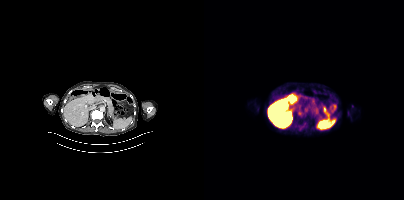
modality: PSMA PET/CT | tracer: [18F]PSMA-1007 | view: axial | PET matrix: 200×200
Coordinates are pixels of the whole 404×200 image, on the PET (right) panel. Small PSMA-avid focus (2 to 4 PET voxels across) near (center x, center y): (299, 113).